- Two-panel axial: CT | PSMA PET, 18F-PSMA tracer
- slice 255 of 407
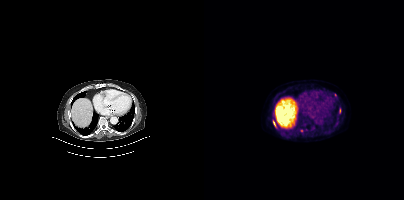
Findings: Coordinates are pixels of the whole 404×200 image, on the PET (right) panel. (showing 4 of 5 foci) PSMA-avid tumor lesion bounding boxes (x0,y0,x1,y1): [339,108,340,113]; [273,121,275,126]. Small PSMA-avid foci (2 to 4 PET voxels across) near (center x, center y): (273, 114); (301, 130).